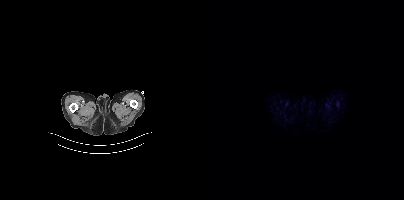
- Two-panel axial: CT | PSMA PET, 18F tracer
- PET matrix 200×200, 4.1 mm in-plane voxel size
Findings: No PSMA-avid tumor lesions on this slice.